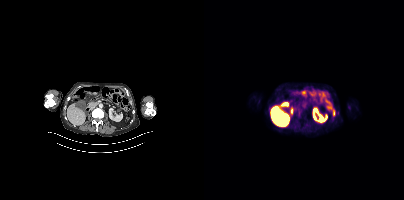
Coordinates are pixels of the whole 404×200 image, on the PET (right) panel. PSMA-avid tumor lesion bounding box (x0,y0,x1,y1): [331,107,335,115].